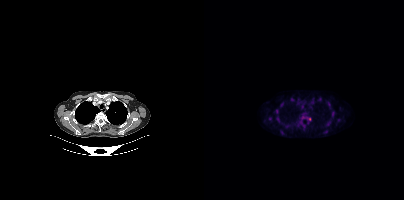
Coordinates are pixels of the whole 404×200 image, on the PET (right) panel. Small PSMA-avid foci (2 to 4 PET voxels across) near (center x, center y): (276, 111) (332, 113) (277, 119) (309, 119) (269, 118) (281, 104).